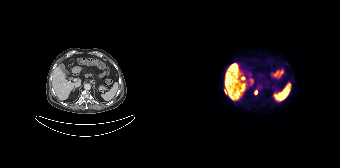
Coordinates are pixels of the whole 340×168 image, on the PET (right) panel. PSMA-avid tumor lesion bounding boxes (x0,y0,x1,y1): [254,90,257,94] [224,89,227,93].
modality: PSMA PET/CT | tracer: 18F-PSMA | view: axial